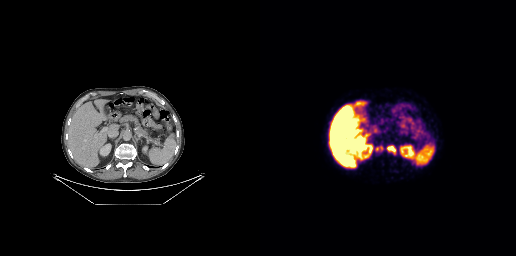
Coordinates are pixels of the whole 516×256 image, on the PET (right) panel. PSMA-avid tumor lesion bounding boxes (x1, y1, x2, y2): x1=386 y1=145 x2=396 y2=154; x1=375 y1=145 x2=383 y2=151.